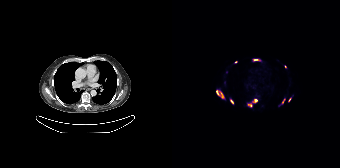
Findings: Coordinates are pixels of the whole 340×168 image, on the PET (right) panel. PSMA-avid tumor lesion bounding boxes (x1, y1, x2, y2): x1=216 y1=89 x2=224 y2=99 / x1=247 y1=98 x2=257 y2=107 / x1=252 y1=58 x2=260 y2=61 / x1=281 y1=98 x2=285 y2=104 / x1=230 y1=99 x2=233 y2=104 / x1=288 y1=97 x2=291 y2=102. Small PSMA-avid foci (2 to 4 PET voxels across) near (center x, center y): (236, 62) / (226, 72) / (285, 66).
Technique: Left: CT. Right: PSMA PET, same axial level, [18F]PSMA-1007 tracer. acquired on Siemens Biograph 64-4R TruePoint. slice position z = -795 mm.